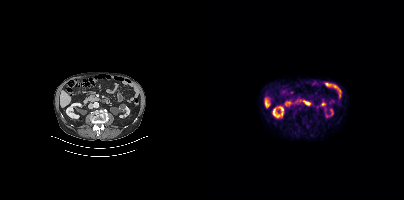
modality: PSMA PET/CT | tracer: 18F | view: axial | PET matrix: 200×200
No PSMA-avid tumor lesions on this slice.